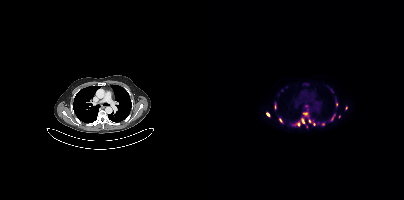
Left: CT. Right: PSMA PET, same axial level, 18F-PSMA tracer.
Coordinates are pixels of the whole 404×200 image, on the PET (right) panel. PSMA-avid tumor lesion bounding boxes (partial; 3 more foci not listed):
| # | x0 | y0 | x1 | y1 |
|---|---|---|---|---|
| 1 | 301 | 118 | 307 | 126 |
| 2 | 331 | 113 | 335 | 120 |
| 3 | 293 | 123 | 299 | 125 |
| 4 | 303 | 112 | 307 | 115 |
| 5 | 279 | 118 | 282 | 122 |
| 6 | 336 | 101 | 337 | 106 |
| 7 | 266 | 112 | 269 | 116 |
Small PSMA-avid foci (2 to 4 PET voxels across) near (center x, center y): (309, 120); (305, 106); (346, 107); (323, 124); (339, 116).